modality: PSMA PET/CT | tracer: 18F | view: axial
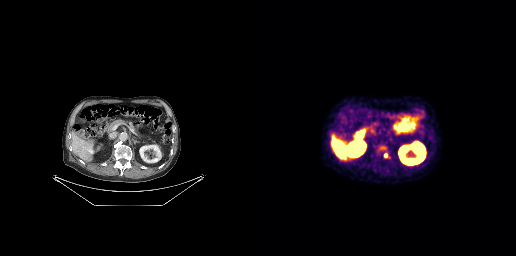
Coordinates are pixels of the whole 516×256 image, on the PET (right) panel. PSMA-avid tumor lesion bounding box (x0, y0)-(x1, y1): (384, 153)-(387, 157).